Technique: Left: CT. Right: PSMA PET, same axial level, [68Ga]Ga-PSMA-11 tracer. acquired on GE Discovery 690. slice position z = -796 mm. PET matrix 256×256, 2.7 mm in-plane voxel size.
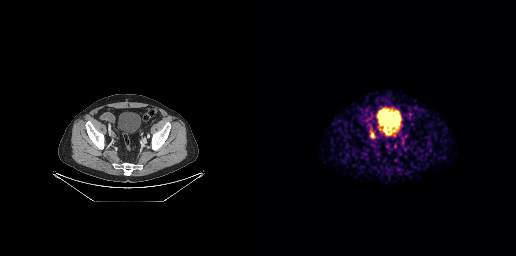
Findings: Coordinates are pixels of the whole 516×256 image, on the PET (right) panel. PSMA-avid tumor lesion bounding box (x1, y1, x2, y2): x1=371 y1=132 x2=374 y2=137. Small PSMA-avid focus (2 to 4 PET voxels across) near (center x, center y): (395, 146).